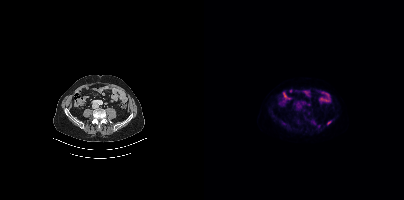
Findings: Coordinates are pixels of the whole 404×200 image, on the PET (right) panel. Small PSMA-avid focus (2 to 4 PET voxels across) near (center x, center y): (329, 122).
Technique: Two-panel axial: CT | PSMA PET, 18F-PSMA tracer. slice position z = -1358 mm. PET matrix 200×200, 4.1 mm in-plane voxel size.